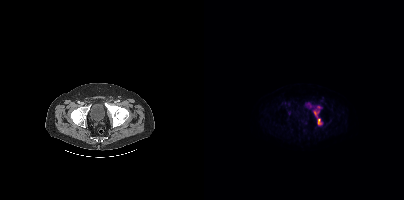
Paired axial CT (left) and PSMA PET (right), 18F tracer.
Coordinates are pixels of the whole 404×200 image, on the PET (right) panel. PSMA-avid tumor lesion bounding boxes:
| # | x0 | y0 | x1 | y1 |
|---|---|---|---|---|
| 1 | 313 | 110 | 321 | 125 |
Small PSMA-avid focus (2 to 4 PET voxels across) near (center x, center y): (318, 107).